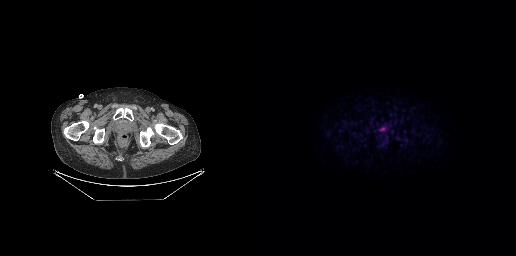
This slice has no annotated PSMA-avid lesion.